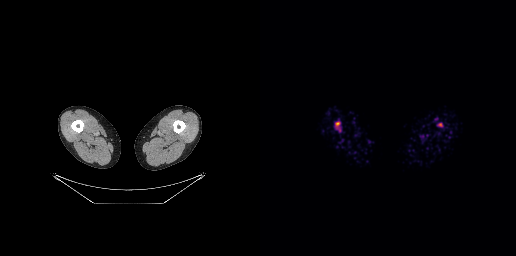
modality: PSMA PET/CT | tracer: 18F-PSMA | view: axial
Coordinates are pixels of the whole 516×256 image, on the PET (right) panel. PSMA-avid tumor lesion bounding boxes (x0, y0)-(x1, y1): (335, 121)-(340, 131) / (438, 123)-(442, 126).